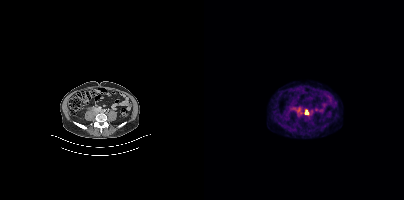
Left: CT. Right: PSMA PET, same axial level, 18F-PSMA tracer. Slice position z = -855 mm. PET matrix 200×200, 4.1 mm in-plane voxel size.
Coordinates are pixels of the whole 404×200 image, on the PET (right) panel. PSMA-avid tumor lesion bounding boxes:
| # | x0 | y0 | x1 | y1 |
|---|---|---|---|---|
| 1 | 296 | 108 | 301 | 113 |
| 2 | 305 | 110 | 308 | 114 |